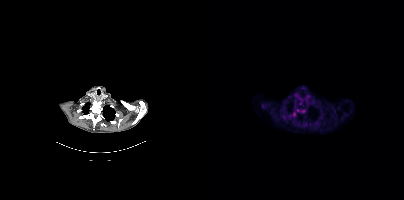
modality: PSMA PET/CT | tracer: [18F]PSMA-1007 | view: axial | PET matrix: 200×200
Only PSMA-avid lesion pieces thinner than 2 PET voxels on this slice (not listed).